modality: PSMA PET/CT | tracer: 68Ga-PSMA | view: axial
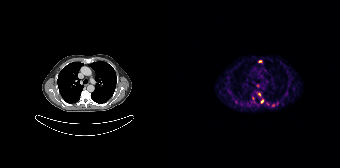
Coordinates are pixels of the whole 340×168 image, on the PET (right) panel. (showing 4 of 7 foci) PSMA-avid tumor lesion bounding box (x1, y1, x2, y2): x1=261 y1=99 x2=263 y2=103. Small PSMA-avid foci (2 to 4 PET voxels across) near (center x, center y): (259, 94); (260, 61); (293, 88).